modality: PSMA PET/CT | tracer: 18F-PSMA | view: axial
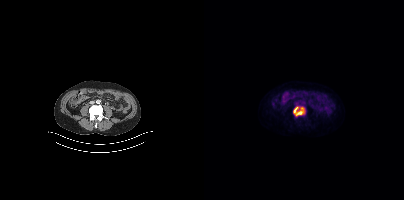
Coordinates are pixels of the whole 404×200 image, on the PET (right) panel. PSMA-avid tumor lesion bounding box (x1, y1, x2, y2): x1=293 y1=106 x2=305 y2=116.